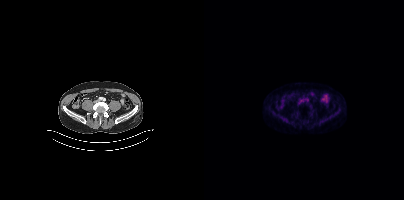
No tumor lesions annotated on this slice. Paired axial CT (left) and PSMA PET (right), [18F]PSMA-1007 tracer. PET matrix 200×200, 4.1 mm in-plane voxel size.